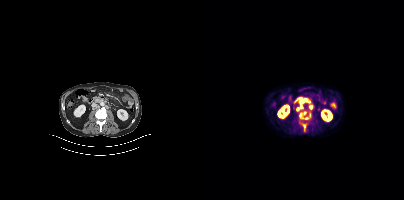
Two-panel axial: CT | PSMA PET, [18F]PSMA-1007 tracer. Coordinates are pixels of the whole 404×200 image, on the PET (right) panel. (showing 6 of 8 foci) PSMA-avid tumor lesion bounding boxes (x1, y1, x2, y2): x1=299 y1=111 x2=308 y2=119 | x1=300 y1=99 x2=307 y2=103 | x1=303 y1=124 x2=305 y2=130. Small PSMA-avid foci (2 to 4 PET voxels across) near (center x, center y): (301, 107) | (311, 107) | (298, 108).